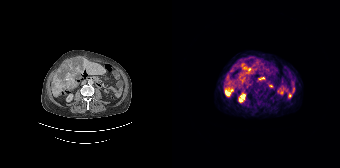
Coordinates are pixels of the whole 340×168 image, on the PET (right) panel. PSMA-avid tumor lesion bounding boxes (x0, y0)-(x1, y1): (224, 87)-(233, 96) / (239, 76)-(246, 83) / (244, 66)-(248, 71) / (239, 62)-(243, 66). Small PSMA-avid foci (2 to 4 PET voxels across) near (center x, center y): (253, 64) / (232, 70) / (234, 80).